- Left: CT. Right: PSMA PET, same axial level, 18F tracer
- acquired on Siemens Biograph mCT Flow 20
- slice position z = -899 mm
- PET matrix 200×200, 4.1 mm in-plane voxel size
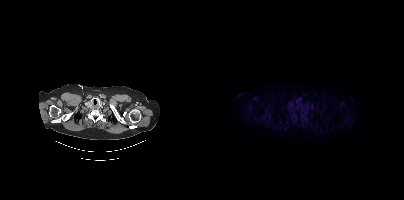
Findings: No PSMA-avid tumor lesions on this slice.